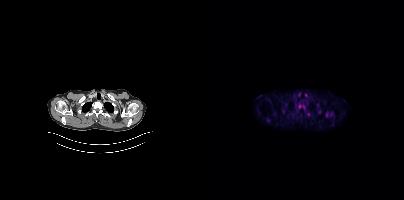
Coordinates are pixels of the whole 404×200 image, on the PET (right) panel. PSMA-avid tumor lesion bounding box (x0, y0)-(x1, y1): (326, 112)-(332, 116). Small PSMA-avid focus (2 to 4 PET voxels across) near (center x, center y): (319, 111).